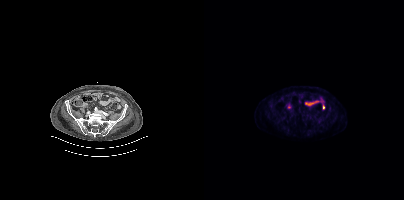
This slice has no annotated PSMA-avid lesion. Left: CT. Right: PSMA PET, same axial level, [18F]PSMA-1007 tracer.